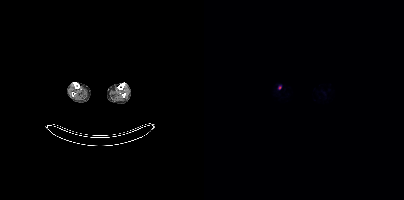
modality: PSMA PET/CT | tracer: [18F]PSMA-1007 | view: axial | PET matrix: 200×200
Coordinates are pixels of the whole 404×200 image, on the PET (right) panel. Small PSMA-avid focus (2 to 4 PET voxels across) near (center x, center y): (279, 87).